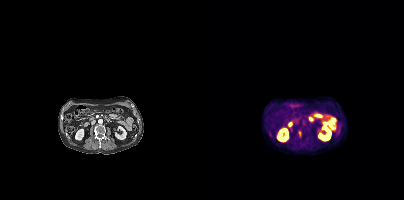
Coordinates are pixels of the whole 404×200 image, on the PET (right) panel. PSMA-avid tumor lesion bounding box (x0,y0,x1,y1): [298,130,301,136].